Technique: Paired axial CT (left) and PSMA PET (right), 18F-PSMA tracer. slice 67 of 413.
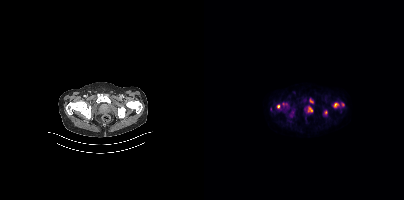
Findings: Coordinates are pixels of the whole 404×200 image, on the PET (right) panel. (showing 8 of 9 foci) PSMA-avid tumor lesion bounding boxes (x0, y0)-(x1, y1): (333, 103)-(338, 107) | (308, 107)-(312, 111) | (277, 105)-(281, 109) | (309, 98)-(313, 103) | (282, 104)-(286, 107) | (290, 113)-(293, 117). Small PSMA-avid foci (2 to 4 PET voxels across) near (center x, center y): (326, 112) | (342, 104).